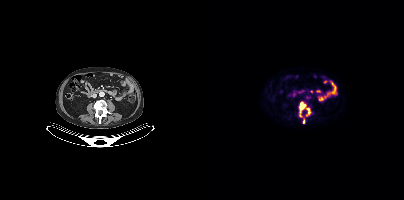
Coordinates are pixels of the whole 404×200 image, on the PET (right) panel. PSMA-avid tumor lesion bounding boxes (x0, y0)-(x1, y1): (299, 102)-(305, 117) / (307, 108)-(310, 113) / (303, 118)-(304, 123). Small PSMA-avid focus (2 to 4 PET voxels across) near (center x, center y): (306, 115).